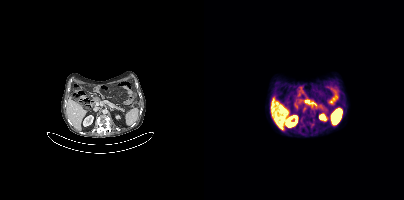
- Left: CT. Right: PSMA PET, same axial level, 18F tracer
- slice position z = -1258 mm
Findings: Coordinates are pixels of the whole 404×200 image, on the PET (right) panel. (showing 4 of 5 foci) PSMA-avid tumor lesion bounding boxes (x0, y0)-(x1, y1): (309, 119)-(314, 127) | (302, 106)-(307, 112) | (301, 117)-(304, 126). Small PSMA-avid focus (2 to 4 PET voxels across) near (center x, center y): (299, 95).